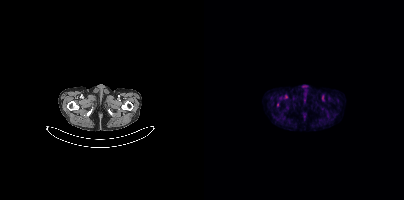
Coordinates are pixels of the whole 404×200 image, on the PET (right) panel. Small PSMA-avid focus (2 to 4 PET voxels across) near (center x, center y): (277, 104). Two-panel axial: CT | PSMA PET, [18F]PSMA-1007 tracer. Acquired on Siemens Biograph mCT Flow 20. PET matrix 200×200, 4.1 mm in-plane voxel size.